Paired axial CT (left) and PSMA PET (right), [18F]PSMA-1007 tracer. Acquired on Siemens Biograph mCT Flow 20.
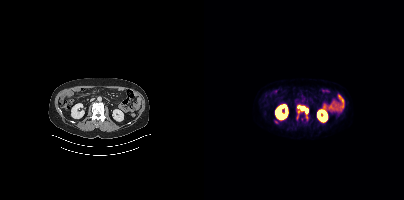
Coordinates are pixels of the whole 404×200 image, on the PET (right) panel. PSMA-avid tumor lesion bounding boxes:
| # | x0 | y0 | x1 | y1 |
|---|---|---|---|---|
| 1 | 297 | 105 | 308 | 113 |